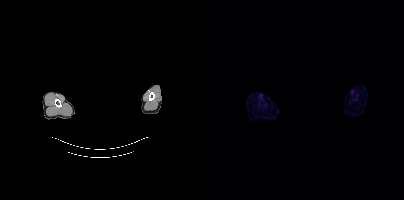
No tumor lesions annotated on this slice.
modality: PSMA PET/CT | tracer: [18F]PSMA-1007 | view: axial | PET matrix: 200×200 | redaction: privacy mask over head